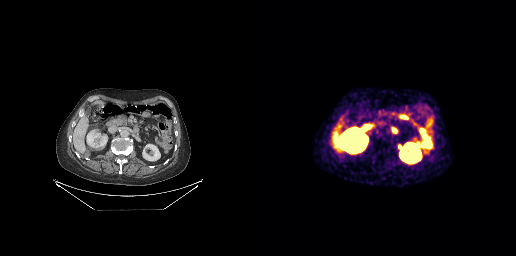
Technique: Left: CT. Right: PSMA PET, same axial level, [68Ga]Ga-PSMA-11 tracer. PET matrix 256×256, 2.7 mm in-plane voxel size.
Findings: No tumor lesions annotated on this slice.